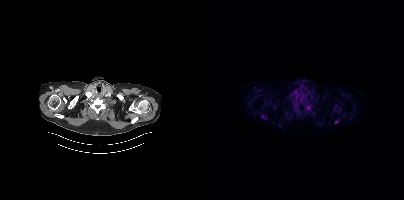
- Left: CT. Right: PSMA PET, same axial level, 18F-PSMA tracer
- acquired on Siemens Biograph mCT Flow 20
Findings: Coordinates are pixels of the whole 404×200 image, on the PET (right) panel. PSMA-avid tumor lesion bounding boxes (x0, y0)-(x1, y1): (293, 105)-(297, 111) / (292, 93)-(296, 97) / (262, 115)-(266, 119) / (335, 119)-(339, 123) / (298, 109)-(302, 113). Small PSMA-avid focus (2 to 4 PET voxels across) near (center x, center y): (309, 105).